- Paired axial CT (left) and PSMA PET (right), 18F-PSMA tracer
- slice 191 of 452
- PET matrix 200×200, 4.1 mm in-plane voxel size
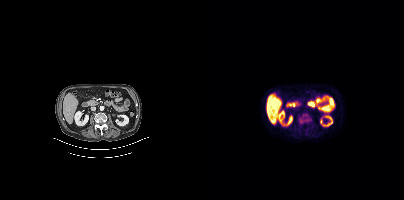
Findings: Coordinates are pixels of the whole 404×200 image, on the PET (right) panel. PSMA-avid tumor lesion bounding box (x1, y1, x2, y2): x1=301 y1=116 x2=308 y2=123.